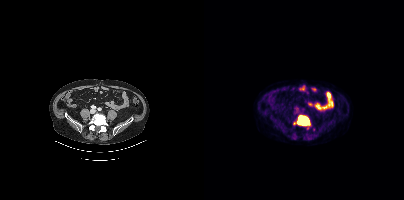
Findings: Coordinates are pixels of the whole 404×200 image, on the PET (right) panel. PSMA-avid tumor lesion bounding box (x0,y0,x1,y1): [297,115,310,125]. Small PSMA-avid focus (2 to 4 PET voxels across) near (center x, center y): (294, 123).
- Paired axial CT (left) and PSMA PET (right), 18F-PSMA tracer